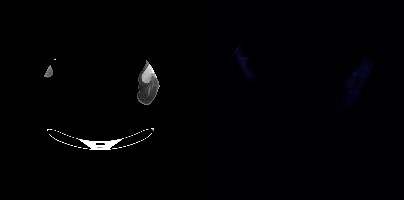
A rectangular block over the head has been blanked out for de-identification.
No tumor lesions annotated on this slice.